- Two-panel axial: CT | PSMA PET, 18F-PSMA tracer
- acquired on Siemens Biograph mCT Flow 20
- slice 152 of 413
- PET matrix 200×200, 4.1 mm in-plane voxel size
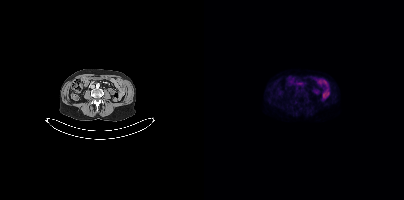
Findings: No tumor lesions annotated on this slice.